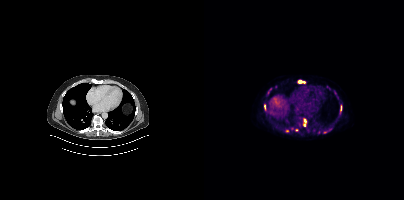
Coordinates are pixels of the whole 404×200 image, on the PET (right) panel. (showing 4 of 5 foci) PSMA-avid tumor lesion bounding boxes (x1, y1, x2, y2): x1=303 y1=118 x2=306 y2=126 | x1=298 y1=80 x2=305 y2=83 | x1=264 y1=105 x2=265 y2=109. Small PSMA-avid focus (2 to 4 PET voxels across) near (center x, center y): (296, 129).